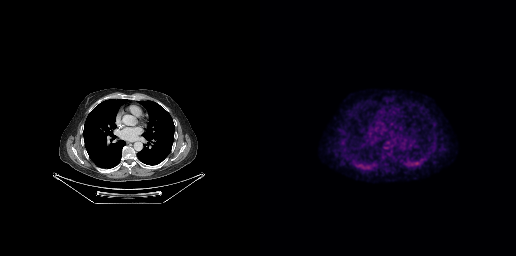
No PSMA-avid tumor lesions on this slice.